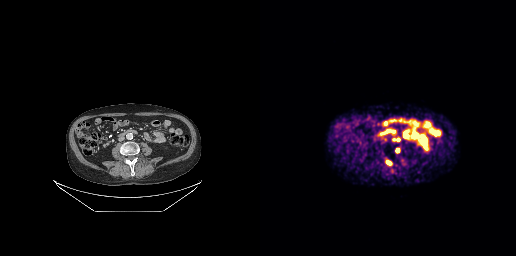
{"modality":"PSMA PET/CT","view":"axial","tracer":"68Ga","image_size":[516,256],"boxes_on":"pet_panel","coord_format":"x0,y0,x1,y1","lesion_bboxes":[[385,160,392,165],[393,138,400,141],[396,148,399,152]],"small_foci_centers":[[384,139],[392,172]]}